Left: CT. Right: PSMA PET, same axial level, 18F tracer. PET matrix 200×200, 4.1 mm in-plane voxel size.
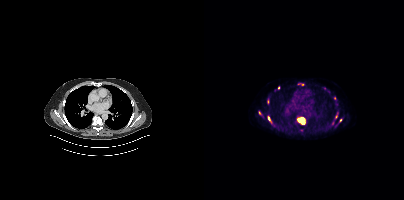
Coordinates are pixels of the whole 404×200 image, on the PET (right) panel. PSMA-avid tumor lesion bounding boxes (partial; 3 more foci not listed):
| # | x0 | y0 | x1 | y1 |
|---|---|---|---|---|
| 1 | 297 | 117 | 305 | 124 |
| 2 | 268 | 116 | 270 | 120 |
Small PSMA-avid foci (2 to 4 PET voxels across) near (center x, center y): (340, 120); (259, 112).